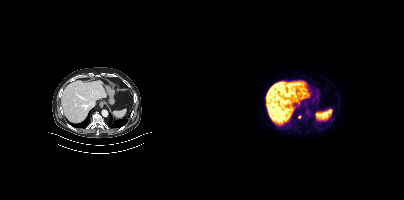
Paired axial CT (left) and PSMA PET (right), [18F]PSMA-1007 tracer. Acquired on Siemens Biograph mCT Flow 20. Slice position z = -640 mm. PET matrix 200×200, 4.1 mm in-plane voxel size. Coordinates are pixels of the whole 404×200 image, on the PET (right) panel. Small PSMA-avid focus (2 to 4 PET voxels across) near (center x, center y): (299, 117).